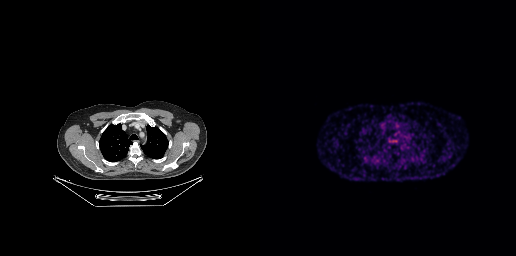
{"modality":"PSMA PET/CT","view":"axial","tracer":"68Ga","image_size":[516,256],"boxes_on":"pet_panel","coord_format":"x0,y0,x1,y1","psma_avid_lesions":false}